- Paired axial CT (left) and PSMA PET (right), [68Ga]Ga-PSMA-11 tracer
- PET matrix 168×168, 4.1 mm in-plane voxel size
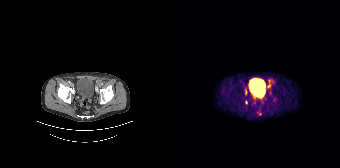
Findings: Coordinates are pixels of the whole 340×168 image, on the PET (right) panel. (showing 2 of 5 foci) PSMA-avid tumor lesion bounding box (x0,y0,x1,y1): [245,89,247,94]. Small PSMA-avid focus (2 to 4 PET voxels across) near (center x, center y): (269, 86).